- Two-panel axial: CT | PSMA PET, [18F]PSMA-1007 tracer
- PET matrix 200×200, 4.1 mm in-plane voxel size
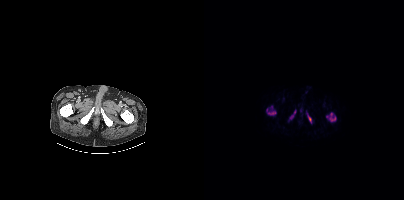
Findings: Coordinates are pixels of the whole 404×200 image, on the PET (right) panel. PSMA-avid tumor lesion bounding boxes (x1, y1, x2, y2): x1=326 y1=112 x2=336 y2=122; x1=266 y1=106 x2=276 y2=115; x1=306 y1=113 x2=311 y2=123; x1=290 y1=110 x2=295 y2=119.